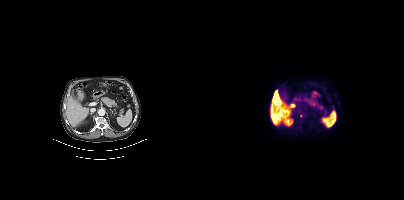
Coordinates are pixels of the whole 404×200 image, on the PET (right) panel. Small PSMA-avid focus (2 to 4 PET voxels across) near (center x, center y): (301, 115).